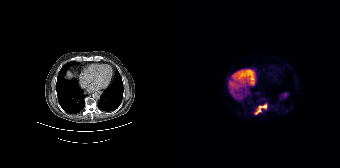
Coordinates are pixels of the whole 340×168 image, on the PET (right) panel. PSMA-avid tumor lesion bounding boxes:
| # | x0 | y0 | x1 | y1 |
|---|---|---|---|---|
| 1 | 254 | 103 | 267 | 114 |
Paired axial CT (left) and PSMA PET (right), 18F-PSMA tracer. Acquired on Siemens Biograph 64-4R TruePoint. PET matrix 168×168, 4.1 mm in-plane voxel size.